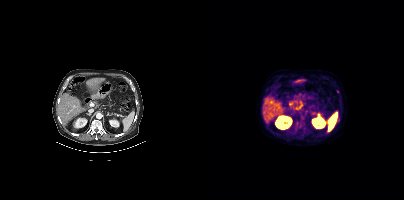
Left: CT. Right: PSMA PET, same axial level, 18F-PSMA tracer. PET matrix 200×200, 4.1 mm in-plane voxel size. Coordinates are pixels of the whole 404×200 image, on the PET (right) panel. Small PSMA-avid focus (2 to 4 PET voxels across) near (center x, center y): (338, 120).